Face de-identified by blanking a block of the head.
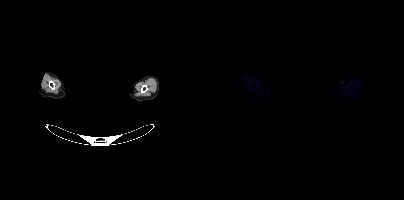
Negative for PSMA-avid disease on this slice.